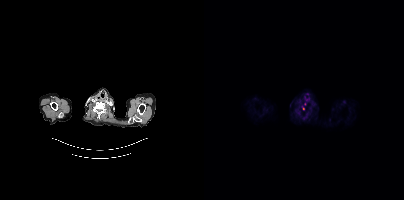
Coordinates are pixels of the whole 404×200 image, on the PET (right) panel. Small PSMA-avid focus (2 to 4 PET voxels across) near (center x, center y): (303, 108).